- Left: CT. Right: PSMA PET, same axial level, 68Ga-PSMA tracer
- slice 191 of 263
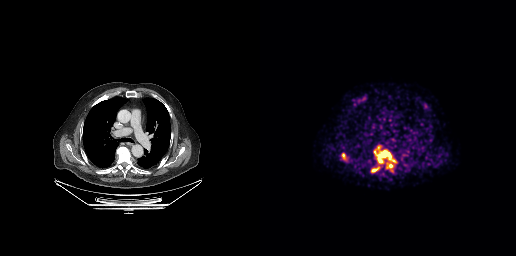
Findings: Coordinates are pixels of the whole 516×256 image, on the PET (right) panel. PSMA-avid tumor lesion bounding boxes (x0, y0)-(x1, y1): (374, 145)-(396, 171) | (371, 166)-(379, 172).